Technique: Left: CT. Right: PSMA PET, same axial level, 18F tracer. PET matrix 200×200, 4.1 mm in-plane voxel size.
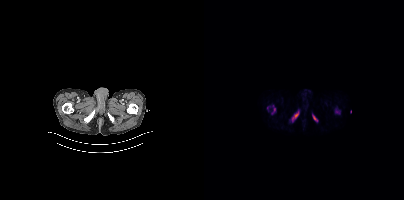
Findings: Coordinates are pixels of the whole 404×200 image, on the PET (right) panel. (showing 2 of 6 foci) PSMA-avid tumor lesion bounding box (x0,y0,x1,y1): [295,113,298,117]. Small PSMA-avid focus (2 to 4 PET voxels across) near (center x, center y): (274, 109).